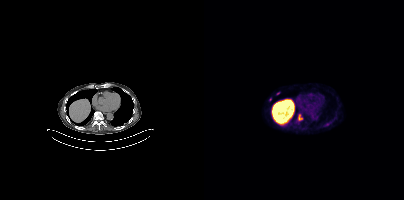
{"image_size":[404,200],"boxes_on":"pet_panel","coord_format":"x0,y0,x1,y1","partial":true,"lesion_bboxes":[[298,114,302,120]],"small_foci_centers":[[278,93]],"modality":"PSMA PET/CT","view":"axial","tracer":"[18F]PSMA-1007"}